Two-panel axial: CT | PSMA PET, [18F]PSMA-1007 tracer. PET matrix 256×256, 2.7 mm in-plane voxel size.
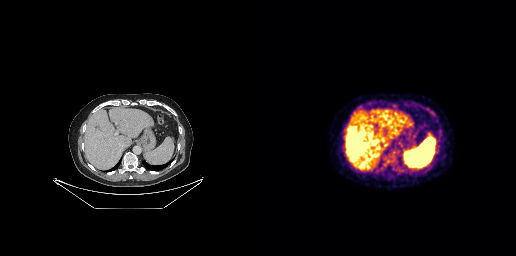
No tumor lesions annotated on this slice.